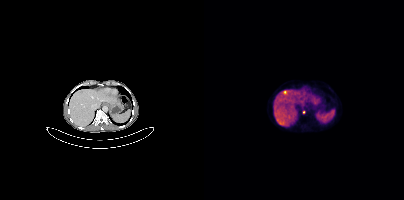
modality: PSMA PET/CT | tracer: [68Ga]Ga-PSMA-11 | view: axial | PET matrix: 200×200
Coordinates are pixels of the whole 404×200 image, on the PET (right) panel. Small PSMA-avid focus (2 to 4 PET voxels across) near (center x, center y): (303, 112).